- Left: CT. Right: PSMA PET, same axial level, 68Ga-PSMA tracer
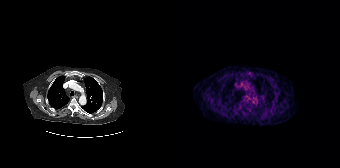
Findings: No tumor lesions annotated on this slice.